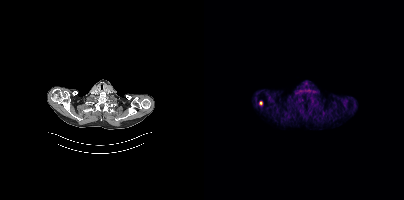
Coordinates are pixels of the whole 404×200 image, on the PET (right) panel. Small PSMA-avid focus (2 to 4 PET voxels across) near (center x, center y): (260, 103).